Technique: Two-panel axial: CT | PSMA PET, 18F tracer. acquired on Siemens Biograph mCT Flow 20. slice 387 of 438. PET matrix 200×200, 4.1 mm in-plane voxel size.
Note: The face region was removed for patient privacy by blanking a rectangle over the head.
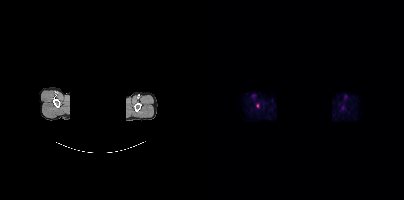
Findings: Coordinates are pixels of the whole 404×200 image, on the PET (right) panel. Small PSMA-avid focus (2 to 4 PET voxels across) near (center x, center y): (257, 105).